Technique: Paired axial CT (left) and PSMA PET (right), 18F tracer. acquired on GE Discovery 690.
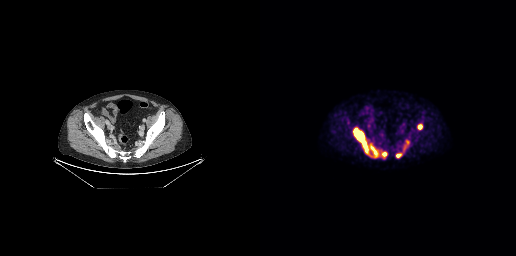
Findings: Coordinates are pixels of the whole 516×256 image, on the PET (right) panel. PSMA-avid tumor lesion bounding boxes (x0,y0,x1,y1): [353,127,378,157]; [381,152,387,157]; [396,153,402,157]; [418,124,422,129]; [406,140,409,144]. Small PSMA-avid focus (2 to 4 PET voxels across) near (center x, center y): (404, 147).